Technique: Two-panel axial: CT | PSMA PET, 18F tracer. acquired on Siemens Biograph mCT Flow 20. slice position z = -1032 mm. PET matrix 200×200, 4.1 mm in-plane voxel size.
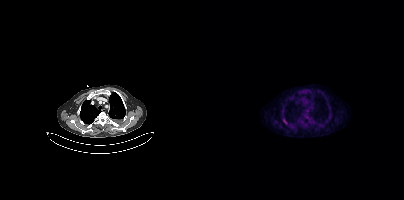
Findings: Coordinates are pixels of the whole 404×200 image, on the PET (right) panel. PSMA-avid tumor lesion bounding box (x0, y0)-(x1, y1): (283, 119)-(287, 124).